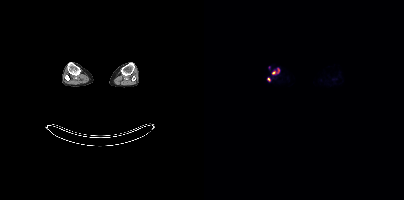
Findings: Coordinates are pixels of the whole 404×200 image, on the PET (right) panel. (showing 3 of 4 foci) PSMA-avid tumor lesion bounding box (x0,y0,x1,y1): [276,68,279,73]. Small PSMA-avid foci (2 to 4 PET voxels across) near (center x, center y): (273, 72), (268, 79).
Technique: Paired axial CT (left) and PSMA PET (right), 18F-PSMA tracer. acquired on Siemens Biograph mCT Flow 20. PET matrix 200×200, 4.1 mm in-plane voxel size.